Paired axial CT (left) and PSMA PET (right), 18F-PSMA tracer. Acquired on GE Discovery 690. Slice position z = -435 mm.
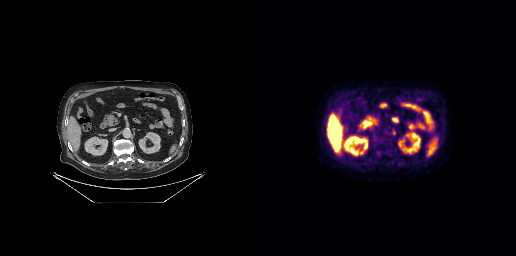
Coordinates are pixels of the whole 516×256 image, on the PET (right) panel. PSMA-avid tumor lesion bounding boxes:
| # | x0 | y0 | x1 | y1 |
|---|---|---|---|---|
| 1 | 392 | 129 | 395 | 135 |